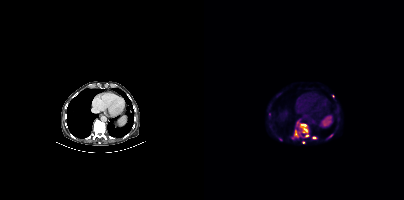
Coordinates are pixels of the whole 404×200 image, on the PET (right) panel. (showing 5 of 8 foci) PSMA-avid tumor lesion bounding box (x0, y0)-(x1, y1): (292, 124)-(308, 138). Small PSMA-avid foci (2 to 4 PET voxels across) near (center x, center y): (297, 123) | (269, 114) | (331, 135) | (314, 137).